Paired axial CT (left) and PSMA PET (right), 18F-PSMA tracer. Acquired on Siemens Biograph mCT Flow 20. Slice 81 of 452. PET matrix 200×200, 4.1 mm in-plane voxel size.
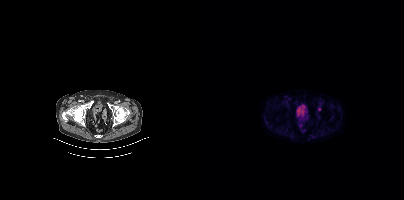
Only PSMA-avid lesion pieces thinner than 2 PET voxels on this slice (not listed).